modality: PSMA PET/CT | tracer: [18F]PSMA-1007 | view: axial | PET matrix: 200×200
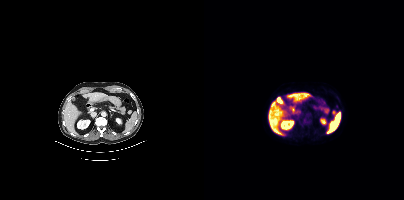
Coordinates are pixels of the whole 404×200 image, on the PET (right) panel. Small PSMA-avid focus (2 to 4 PET voxels across) near (center x, center y): (334, 112).